- Paired axial CT (left) and PSMA PET (right), 18F-PSMA tracer
- slice position z = -1236 mm
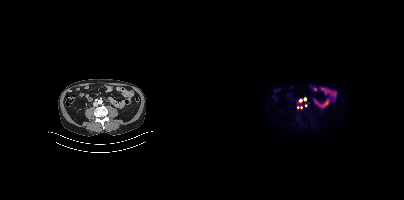
Findings: Coordinates are pixels of the whole 404×200 image, on the PET (right) panel. (showing 2 of 5 foci) Small PSMA-avid foci (2 to 4 PET voxels across) near (center x, center y): (304, 98) | (300, 100).